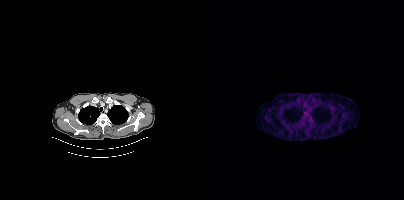
No tumor lesions annotated on this slice.